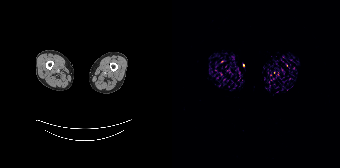
No tumor lesions annotated on this slice.